Technique: Two-panel axial: CT | PSMA PET, 18F-PSMA tracer. PET matrix 200×200, 4.1 mm in-plane voxel size.
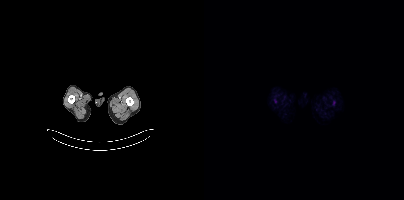
Findings: No tumor lesions annotated on this slice.